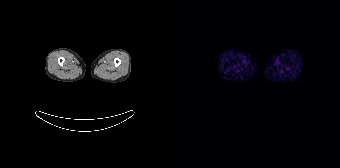
modality: PSMA PET/CT | tracer: 68Ga-PSMA | view: axial
This slice has no annotated PSMA-avid lesion.